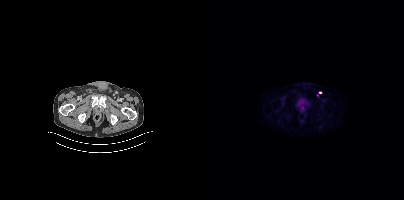
{"modality":"PSMA PET/CT","view":"axial","tracer":"[18F]PSMA-1007","image_size":[404,200],"boxes_on":"pet_panel","coord_format":"x0,y0,x1,y1","lesion_bboxes":[],"small_foci_centers":[[320,92]]}